Technique: Left: CT. Right: PSMA PET, same axial level, 68Ga tracer. slice position z = -454 mm. PET matrix 256×256, 2.7 mm in-plane voxel size.
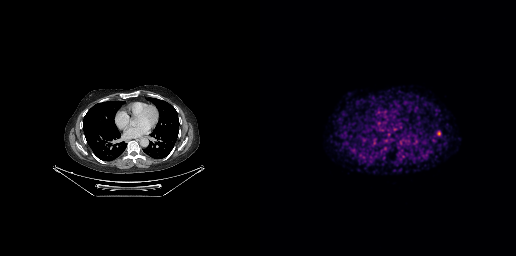
Findings: Coordinates are pixels of the whole 516×256 image, on the PET (right) panel. Small PSMA-avid focus (2 to 4 PET voxels across) near (center x, center y): (439, 133).